- Left: CT. Right: PSMA PET, same axial level, 18F tracer
- acquired on Siemens Biograph mCT Flow 20
- PET matrix 200×200, 4.1 mm in-plane voxel size
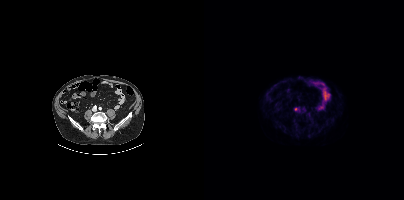
Findings: Coordinates are pixels of the whole 404×200 image, on the PET (right) panel. PSMA-avid tumor lesion bounding box (x0, y0)-(x1, y1): (294, 108)-(298, 110).